Technique: Left: CT. Right: PSMA PET, same axial level, [68Ga]Ga-PSMA-11 tracer. slice 255 of 452.
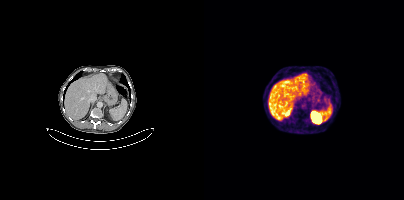
Findings: No tumor lesions annotated on this slice.